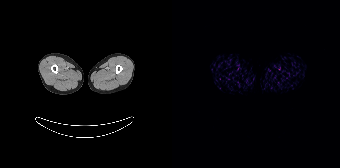
Technique: Paired axial CT (left) and PSMA PET (right), 68Ga tracer. acquired on Siemens Biograph 64-4R TruePoint. slice position z = -1830 mm.
Findings: No tumor lesions annotated on this slice.